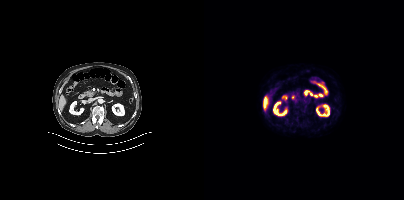
Technique: Left: CT. Right: PSMA PET, same axial level, 18F tracer. acquired on Siemens Biograph mCT Flow 20. slice 230 of 466. PET matrix 200×200, 4.1 mm in-plane voxel size.
Findings: Negative for PSMA-avid disease on this slice.